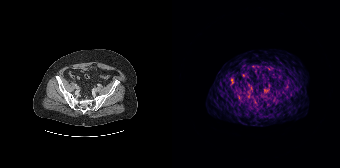
Only PSMA-avid lesion pieces thinner than 2 PET voxels on this slice (not listed).